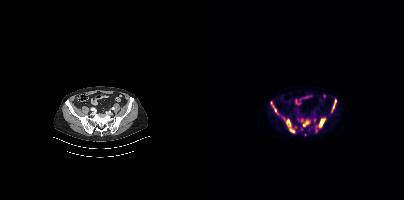
Left: CT. Right: PSMA PET, same axial level, 18F tracer. PET matrix 200×200, 4.1 mm in-plane voxel size. Coordinates are pixels of the whole 404×200 image, on the PET (right) panel. (showing 13 of 15 foci) PSMA-avid tumor lesion bounding boxes (x1, y1, x2, y2): x1=318 y1=118 x2=325 y2=127 | x1=303 y1=119 x2=310 y2=126 | x1=286 y1=119 x2=289 y2=130 | x1=331 y1=101 x2=336 y2=112 | x1=291 y1=128 x2=294 y2=132 | x1=270 y1=101 x2=273 y2=106 | x1=274 y1=108 x2=276 y2=112. Small PSMA-avid foci (2 to 4 PET voxels across) near (center x, center y): (316, 130) | (302, 120) | (296, 127) | (314, 120) | (301, 129) | (283, 118).